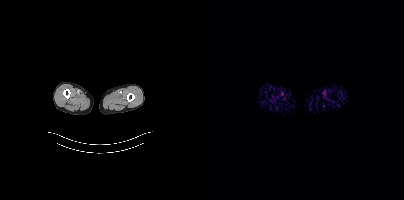
No tumor lesions annotated on this slice.